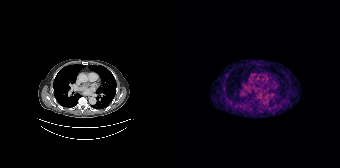
modality: PSMA PET/CT | tracer: 68Ga-PSMA | view: axial
No tumor lesions annotated on this slice.